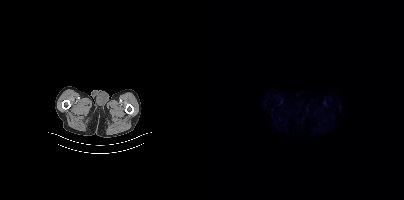
No tumor lesions annotated on this slice. Paired axial CT (left) and PSMA PET (right), 18F-PSMA tracer.